Paired axial CT (left) and PSMA PET (right), [68Ga]Ga-PSMA-11 tracer. PET matrix 256×256, 2.7 mm in-plane voxel size.
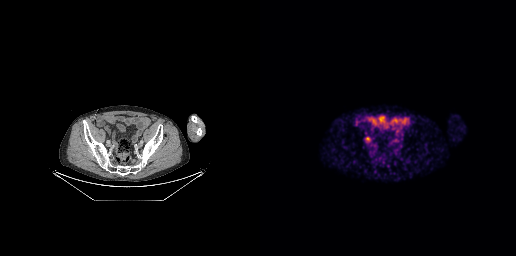
Only PSMA-avid lesion pieces thinner than 2 PET voxels on this slice (not listed).